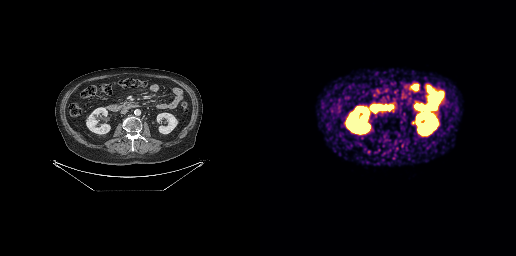
{"modality":"PSMA PET/CT","view":"axial","tracer":"[68Ga]Ga-PSMA-11","image_size":[516,256],"boxes_on":"pet_panel","coord_format":"x0,y0,x1,y1","psma_avid_lesions":false}